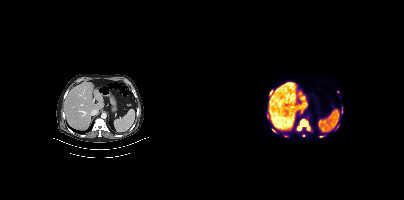
modality: PSMA PET/CT | tracer: 18F-PSMA | view: axial
Coordinates are pixels of the whole 404×200 image, on the PET (right) panel. (showing 4 of 5 foci) PSMA-avid tumor lesion bounding box (x0, y0)-(x1, y1): (297, 119)-(309, 130). Small PSMA-avid foci (2 to 4 PET voxels across) near (center x, center y): (271, 92); (273, 130); (320, 136).